Left: CT. Right: PSMA PET, same axial level, [18F]PSMA-1007 tracer. Acquired on Siemens Biograph mCT Flow 20. Slice 91 of 442.
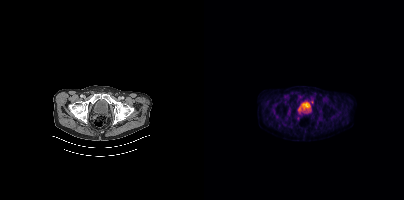
Only PSMA-avid lesion pieces thinner than 2 PET voxels on this slice (not listed).